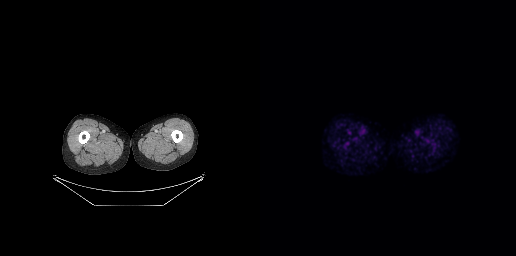
Technique: Two-panel axial: CT | PSMA PET, 18F-PSMA tracer. slice position z = -1003 mm. PET matrix 256×256, 2.7 mm in-plane voxel size.
Findings: No tumor lesions annotated on this slice.